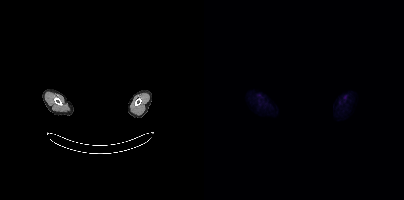
modality: PSMA PET/CT | tracer: 18F | view: axial | PET matrix: 200×200 | deidentification: head region blanked (face removed)
This slice has no annotated PSMA-avid lesion.